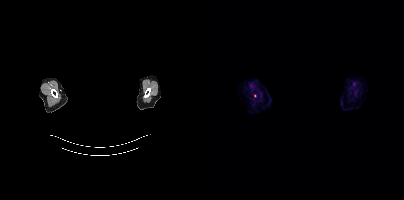
{"modality":"PSMA PET/CT","view":"axial","tracer":"18F-PSMA","image_size":[404,200],"boxes_on":"pet_panel","coord_format":"x0,y0,x1,y1","de-identification":"rectangular block over head set to black","lesion_bboxes":[],"small_foci_centers":[[254,95]]}